modality: PSMA PET/CT | tracer: [18F]PSMA-1007 | view: axial
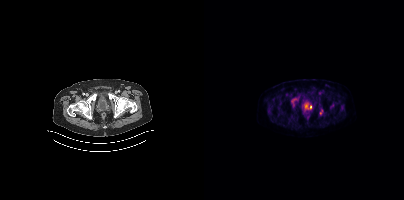
Coordinates are pixels of the whole 404×200 image, on the PET (right) panel. (showing 2 of 6 foci) PSMA-avid tumor lesion bounding box (x0, y0)-(x1, y1): (304, 102)-(308, 108). Small PSMA-avid focus (2 to 4 PET voxels across) near (center x, center y): (310, 106).